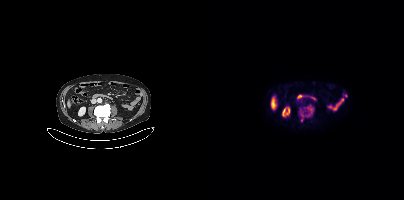
Two-panel axial: CT | PSMA PET, 18F-PSMA tracer. PET matrix 200×200, 4.1 mm in-plane voxel size.
Coordinates are pixels of the whole 404×200 image, on the PET (right) panel. PSMA-avid tumor lesion bounding boxes:
| # | x0 | y0 | x1 | y1 |
|---|---|---|---|---|
| 1 | 306 | 105 | 313 | 116 |
Small PSMA-avid foci (2 to 4 PET voxels across) near (center x, center y): (302, 114); (301, 120).